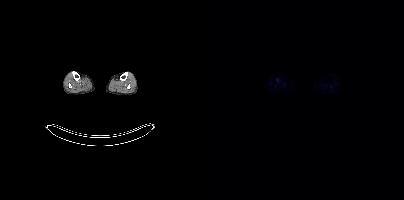
modality: PSMA PET/CT | tracer: 18F | view: axial | PET matrix: 200×200
No PSMA-avid tumor lesions on this slice.